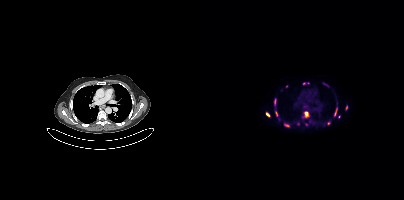
Findings: Coordinates are pixels of the whole 404×200 image, on the PET (right) panel. (showing 13 of 16 foci) PSMA-avid tumor lesion bounding boxes (x1, y1, x2, y2): x1=304 y1=111 x2=308 y2=117; x1=334 y1=107 x2=337 y2=116; x1=284 y1=123 x2=289 y2=127; x1=274 y1=98 x2=276 y2=103; x1=275 y1=111 x2=277 y2=116. Small PSMA-avid foci (2 to 4 PET voxels across) near (center x, center y): (267, 114); (328, 123); (306, 124); (346, 107); (304, 83); (298, 123); (324, 83); (338, 116).
Technique: Two-panel axial: CT | PSMA PET, 18F tracer. acquired on Siemens Biograph mCT Flow 20. PET matrix 200×200, 4.1 mm in-plane voxel size.